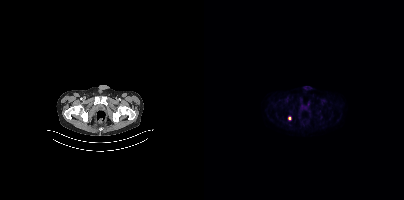
Technique: Paired axial CT (left) and PSMA PET (right), 18F tracer. slice 49 of 377. PET matrix 200×200, 4.1 mm in-plane voxel size.
Findings: Coordinates are pixels of the whole 404×200 image, on the PET (right) panel. Small PSMA-avid focus (2 to 4 PET voxels across) near (center x, center y): (289, 118).